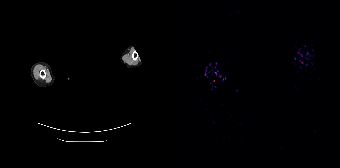
{"modality":"PSMA PET/CT","view":"axial","tracer":"[68Ga]Ga-PSMA-11","image_size":[340,168],"boxes_on":"pet_panel","coord_format":"x0,y0,x1,y1","psma_avid_lesions":false,"de-identification":"rectangular block over head set to black"}